Left: CT. Right: PSMA PET, same axial level, 18F-PSMA tracer. Acquired on Siemens Biograph mCT Flow 20. Slice 360 of 389. Any black rectangle over the head is a privacy mask, not anatomy.
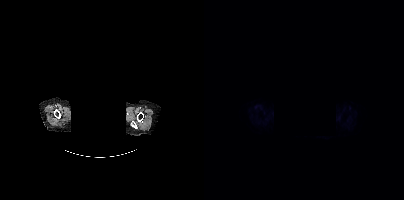
No PSMA-avid tumor lesions on this slice.